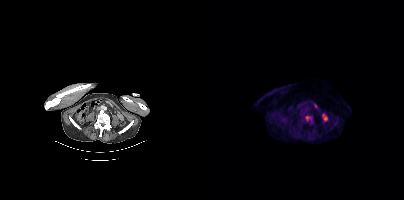
Coordinates are pixels of the whole 404×200 image, on the PET (right) panel. PSMA-avid tumor lesion bounding box (x0, y0)-(x1, y1): (305, 116)-(311, 121).